modality: PSMA PET/CT | tracer: 18F | view: axial | PET matrix: 200×200
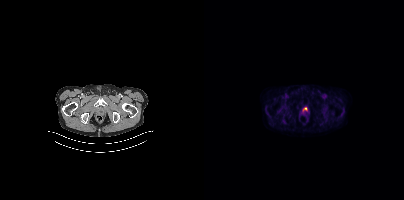
Coordinates are pixels of the whole 404×200 image, on the PET (right) panel. PSMA-avid tumor lesion bounding box (x1, y1, x2, y2): x1=303 y1=107 x2=307 y2=110.